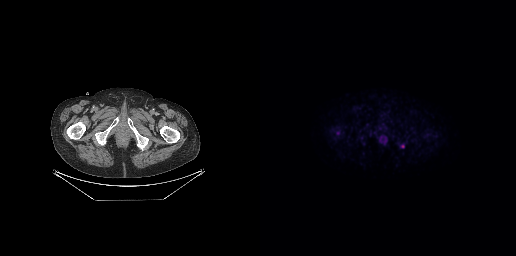
- Paired axial CT (left) and PSMA PET (right), [18F]PSMA-1007 tracer
- acquired on GE Discovery 690
Findings: Coordinates are pixels of the whole 516×256 image, on the PET (right) panel. PSMA-avid tumor lesion bounding box (x0,y0,x1,y1): [401,144,404,148].